modality: PSMA PET/CT | tracer: 18F-PSMA | view: axial
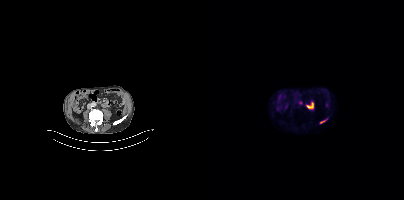
Coordinates are pixels of the whole 404×200 image, on the PET (right) panel. PSMA-avid tumor lesion bounding box (x0, y0)-(x1, y1): (319, 118)-(327, 123).